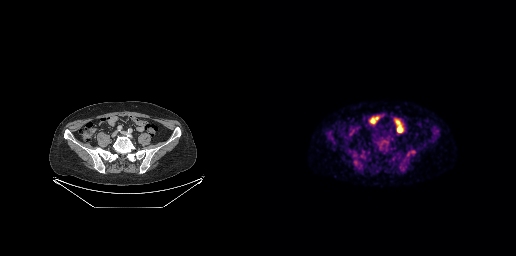
No PSMA-avid tumor lesions on this slice. Two-panel axial: CT | PSMA PET, [18F]PSMA-1007 tracer. PET matrix 256×256, 2.7 mm in-plane voxel size.